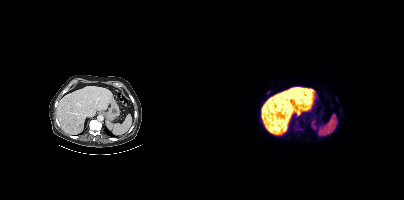
Coordinates are pixels of the whole 404×200 image, on the PET (right) panel. (showing 1 of 3 foci) Small PSMA-avid focus (2 to 4 PET voxels across) near (center x, center y): (268, 92).